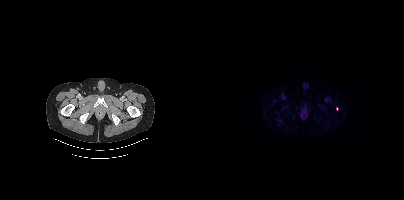
Coordinates are pixels of the whole 404×200 image, on the PET (right) panel. Small PSMA-avid focus (2 to 4 PET voxels across) near (center x, center y): (337, 108).